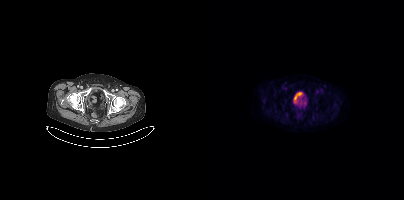
Negative for PSMA-avid disease on this slice. Paired axial CT (left) and PSMA PET (right), [18F]PSMA-1007 tracer. Slice 53 of 381.